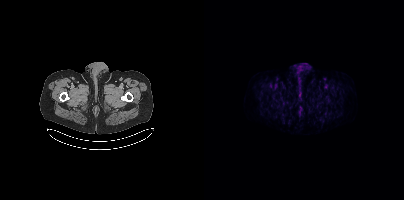
Technique: Two-panel axial: CT | PSMA PET, 18F-PSMA tracer.
Findings: No PSMA-avid tumor lesions on this slice.